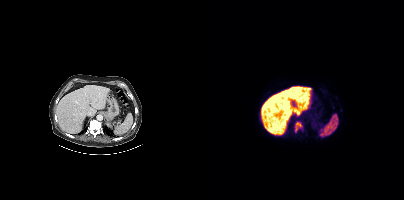
Coordinates are pixels of the whole 404×200 image, on the PET (right) panel. PSMA-avid tumor lesion bounding box (x1, y1, x2, y2): x1=294 y1=121 x2=302 y2=132.